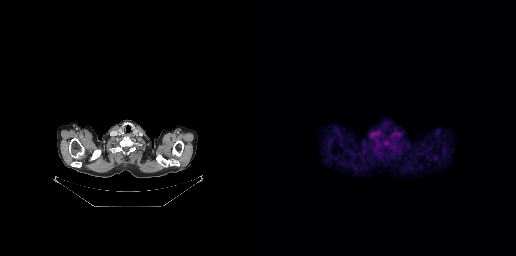
No tumor lesions annotated on this slice.
modality: PSMA PET/CT | tracer: 18F | view: axial